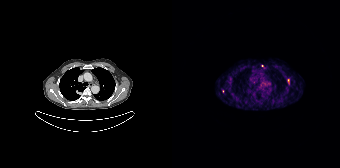
Coordinates are pixels of the whole 340×168 image, on the PET (right) panel. (showing 2 of 3 foci) PSMA-avid tumor lesion bounding box (x1, y1, x2, y2): x1=287 y1=79 x2=289 y2=83. Small PSMA-avid focus (2 to 4 PET voxels across) near (center x, center y): (262, 65).
modality: PSMA PET/CT | tracer: 68Ga-PSMA | view: axial